modality: PSMA PET/CT | tracer: 18F | view: axial | PET matrix: 200×200
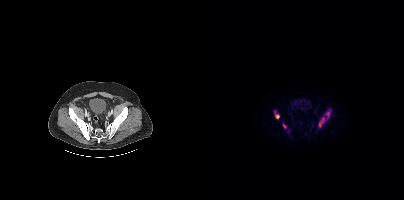
Coordinates are pixels of the whole 404×200 image, on the PET (right) panel. PSMA-avid tumor lesion bounding boxes (x0, y0)-(x1, y1): (319, 117)-(325, 126) | (275, 111)-(279, 118) | (325, 111)-(329, 119) | (283, 124)-(286, 128).